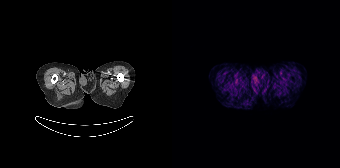
This slice has no annotated PSMA-avid lesion.